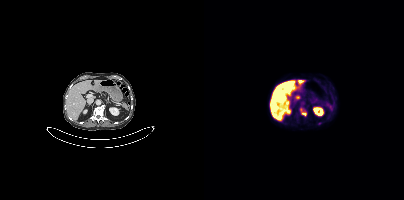
Two-panel axial: CT | PSMA PET, [18F]PSMA-1007 tracer. Slice position z = -534 mm. PET matrix 200×200, 4.1 mm in-plane voxel size. Coordinates are pixels of the whole 404×200 image, on the PET (right) panel. (showing 1 of 2 foci) PSMA-avid tumor lesion bounding box (x0,y0,x1,y1): [302,112,306,115].